Technique: Paired axial CT (left) and PSMA PET (right), 18F tracer.
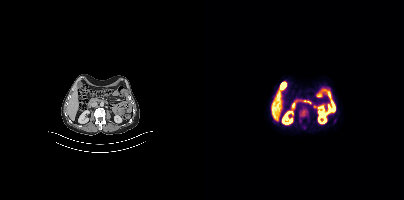
Findings: Coordinates are pixels of the whole 404×200 image, on the PET (right) panel. PSMA-avid tumor lesion bounding box (x1, y1, x2, y2): x1=300 y1=110 x2=305 y2=115.